Technique: Paired axial CT (left) and PSMA PET (right), [18F]PSMA-1007 tracer.
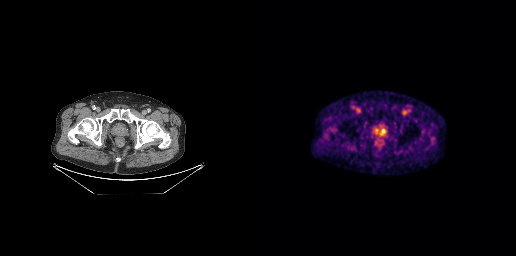
Findings: Coordinates are pixels of the whole 516×256 image, on the PET (right) panel. PSMA-avid tumor lesion bounding box (x0,y0,x1,y1): [380,128,384,132].